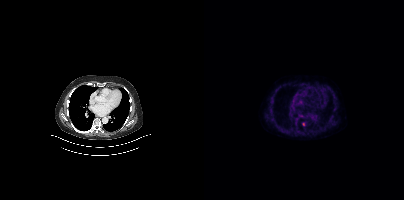
Coordinates are pixels of the whole 404×200 image, on the PET (right) panel. Small PSMA-avid focus (2 to 4 PET voxels across) near (center x, center y): (303, 124).